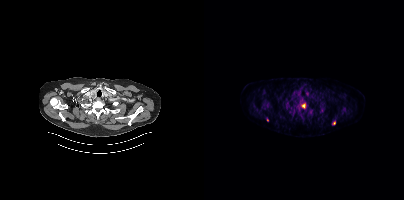
- Paired axial CT (left) and PSMA PET (right), 18F-PSMA tracer
- slice position z = -242 mm
Findings: Coordinates are pixels of the whole 404×200 image, on the PET (right) panel. (showing 8 of 9 foci) PSMA-avid tumor lesion bounding boxes (x1, y1, x2, y2): x1=284 y1=103 x2=296 y2=112; x1=342 y1=107 x2=347 y2=113; x1=320 y1=107 x2=324 y2=113; x1=300 y1=98 x2=304 y2=102; x1=301 y1=104 x2=305 y2=108; x1=261 y1=103 x2=263 y2=108. Small PSMA-avid foci (2 to 4 PET voxels across) near (center x, center y): (334, 123); (310, 88).